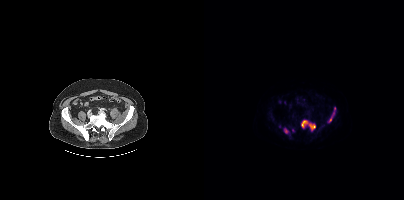
modality: PSMA PET/CT | tracer: [18F]PSMA-1007 | view: axial | PET matrix: 200×200
Coordinates are pixels of the whole 404×200 image, on the PET (right) panel. (showing 4 of 5 foci) PSMA-avid tumor lesion bounding boxes (x0,y0,x1,y1): [301,120,315,130] [328,112,334,122]. Small PSMA-avid foci (2 to 4 PET voxels across) near (center x, center y): (286, 130) (334, 108).